modality: PSMA PET/CT | tracer: [18F]PSMA-1007 | view: axial
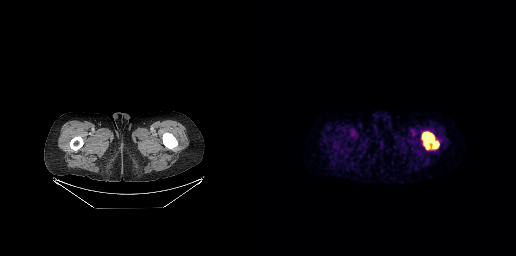
Coordinates are pixels of the whole 516×256 image, on the PET (right) panel. PSMA-avid tumor lesion bounding box (x0,y0,x1,y1): [422,131,439,149].